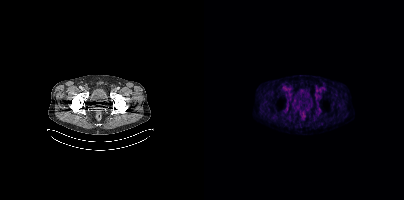
{"modality":"PSMA PET/CT","view":"axial","tracer":"[18F]PSMA-1007","image_size":[404,200],"boxes_on":"pet_panel","coord_format":"x0,y0,x1,y1","psma_avid_lesions":false}